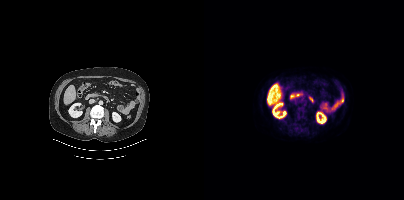
No tumor lesions annotated on this slice. Two-panel axial: CT | PSMA PET, 18F tracer.